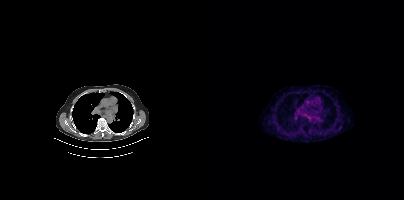
{"modality":"PSMA PET/CT","view":"axial","tracer":"68Ga-PSMA","image_size":[404,200],"boxes_on":"pet_panel","coord_format":"x0,y0,x1,y1","psma_avid_lesions":false}